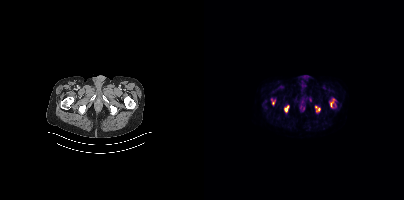
{"modality":"PSMA PET/CT","view":"axial","tracer":"18F-PSMA","image_size":[404,200],"boxes_on":"pet_panel","coord_format":"x0,y0,x1,y1","lesion_bboxes":[[330,99,334,107],[284,105,288,112],[315,106,320,111],[271,99,275,104]]}